The face region was removed for patient privacy by blanking a rectangle over the head. Two-panel axial: CT | PSMA PET, [18F]PSMA-1007 tracer. Slice position z = -170 mm. PET matrix 200×200, 4.1 mm in-plane voxel size.
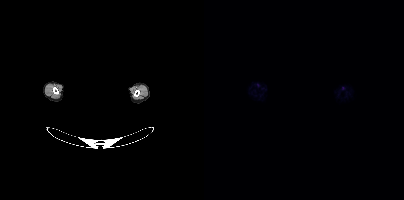
Negative for PSMA-avid disease on this slice.